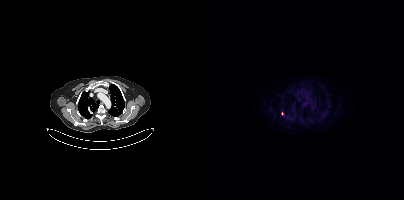
- Two-panel axial: CT | PSMA PET, [18F]PSMA-1007 tracer
Findings: Coordinates are pixels of the whole 404×200 image, on the PET (right) panel. (showing 1 of 2 foci) Small PSMA-avid focus (2 to 4 PET voxels across) near (center x, center y): (299, 99).